Technique: Paired axial CT (left) and PSMA PET (right), 18F-PSMA tracer.
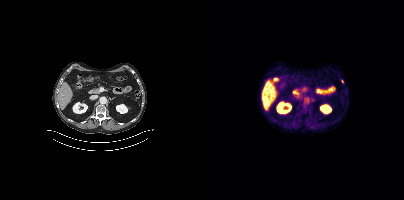
Findings: Coordinates are pixels of the whole 404×200 image, on the PET (right) panel. Small PSMA-avid focus (2 to 4 PET voxels across) near (center x, center y): (342, 81).